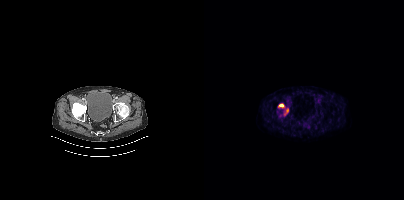
Findings: Coordinates are pixels of the whole 404×200 image, on the PET (right) panel. PSMA-avid tumor lesion bounding box (x1, y1, x2, y2): x1=278 y1=103 x2=288 y2=115.
Technique: Left: CT. Right: PSMA PET, same axial level, 18F-PSMA tracer. slice 62 of 427. PET matrix 200×200, 4.1 mm in-plane voxel size.